Two-panel axial: CT | PSMA PET, [18F]PSMA-1007 tracer. Slice position z = -644 mm. PET matrix 256×256, 2.7 mm in-plane voxel size.
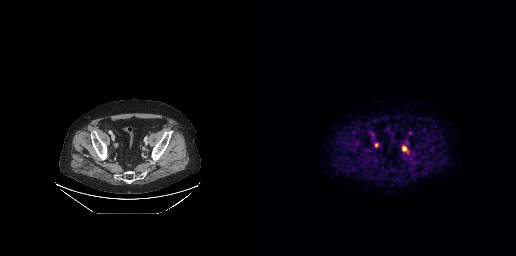
Coordinates are pixels of the whole 516×256 image, on the PET (right) panel. PSMA-avid tumor lesion bounding boxes (partial; 1 more focus not listed):
| # | x0 | y0 | x1 | y1 |
|---|---|---|---|---|
| 1 | 374 | 143 | 378 | 147 |
| 2 | 402 | 146 | 406 | 150 |